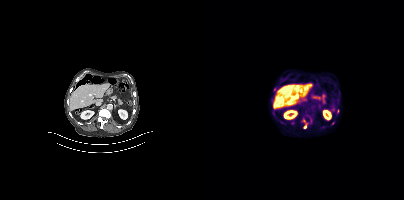
Coordinates are pixels of the whole 404×200 image, on the PET (right) panel. (showing 6 of 8 foci) PSMA-avid tumor lesion bounding boxes (x0, y0)-(x1, y1): (302, 118)-(307, 127); (278, 119)-(285, 125); (271, 97)-(273, 103); (336, 94)-(340, 97). Small PSMA-avid foci (2 to 4 PET voxels across) near (center x, center y): (332, 123); (274, 89).
modality: PSMA PET/CT | tracer: [18F]PSMA-1007 | view: axial | PET matrix: 200×200